Paired axial CT (left) and PSMA PET (right), 68Ga-PSMA tracer. Slice position z = -1052 mm.
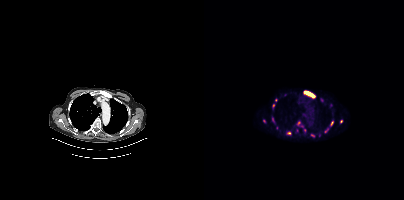
Coordinates are pixels of the whole 404×200 image, on the PET (right) panel. (showing 12 of 14 foci) PSMA-avid tumor lesion bounding boxes (x0, y0)-(x1, y1): (304, 91)-(315, 97) / (325, 128)-(328, 132) / (272, 118)-(274, 122) / (331, 121)-(333, 125). Small PSMA-avid foci (2 to 4 PET voxels across) near (center x, center y): (288, 133) / (341, 121) / (302, 126) / (312, 135) / (298, 122) / (304, 130) / (273, 105) / (276, 127).